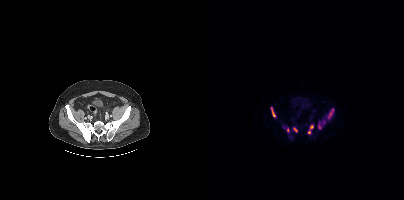
Coordinates are pixels of the whole 404×200 image, on the PET (right) panel. (showing 7 of 8 foci) PSMA-avid tumor lesion bounding boxes (x1, y1, x2, y2): x1=328 y1=109 x2=333 y2=118 | x1=271 y1=107 x2=275 y2=117 | x1=293 y1=127 x2=297 y2=132 | x1=310 y1=125 x2=313 y2=129. Small PSMA-avid foci (2 to 4 PET voxels across) near (center x, center y): (309, 132) | (319, 125) | (288, 129).